modality: PSMA PET/CT | tracer: 18F-PSMA | view: axial
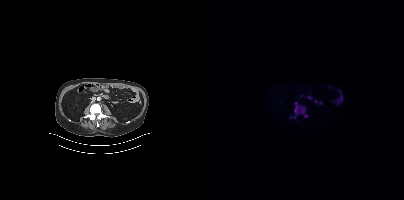
Coordinates are pixels of the whole 404×200 image, on the PET (right) panel. (showing 2 of 3 foci) PSMA-avid tumor lesion bounding box (x1, y1, x2, y2): x1=297 y1=106 x2=307 y2=117. Small PSMA-avid focus (2 to 4 PET voxels across) near (center x, center y): (296, 103).